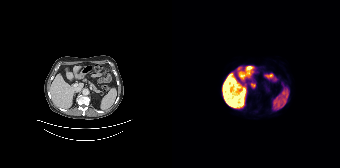
- Left: CT. Right: PSMA PET, same axial level, 18F-PSMA tracer
- acquired on Siemens Biograph 64-4R TruePoint
- PET matrix 168×168, 4.1 mm in-plane voxel size
Findings: No PSMA-avid tumor lesions on this slice.